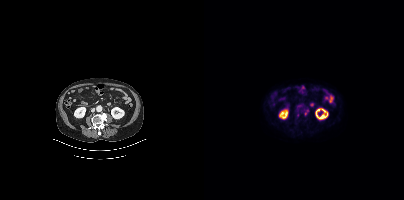
Coordinates are pixels of the whole 404×200 image, on the PET (right) panel. PSMA-avid tumor lesion bounding box (x0,y0,x1,y1): [304,110,308,115].